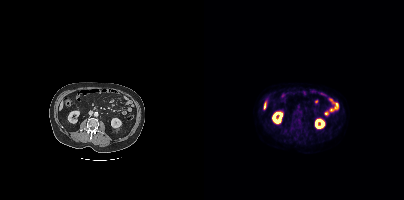
Negative for PSMA-avid disease on this slice.